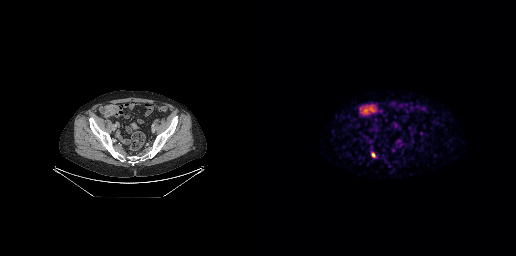
- Paired axial CT (left) and PSMA PET (right), 68Ga tracer
- acquired on GE Discovery 690
Findings: Coordinates are pixels of the whole 516×256 image, on the PET (right) panel. PSMA-avid tumor lesion bounding box (x1, y1, x2, y2): x1=371 y1=153 x2=375 y2=157.